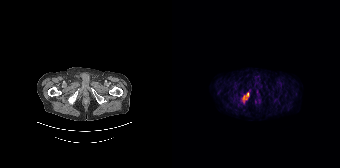
Coordinates are pixels of the whole 340×168 image, on the PET (right) panel. PSMA-avid tumor lesion bounding box (x0,y0,x1,y1): [243,92,248,101].
modality: PSMA PET/CT | tracer: 68Ga-PSMA | view: axial | PET matrix: 168×168